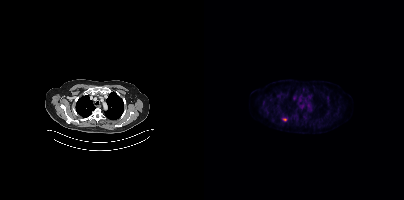
- Two-panel axial: CT | PSMA PET, 18F tracer
- acquired on Siemens Biograph mCT Flow 20
Findings: Coordinates are pixels of the whole 404×200 image, on the PET (right) panel. Small PSMA-avid focus (2 to 4 PET voxels across) near (center x, center y): (284, 119).